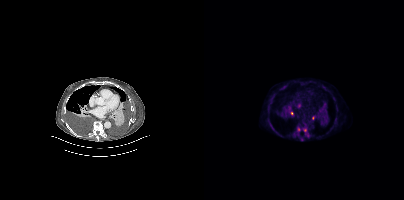
Coordinates are pixels of the whole 404×200 image, on the PET (right) panel. PSMA-avid tumor lesion bounding box (x1, y1, x2, y2): x1=304 y1=129 x2=309 y2=137. Small PSMA-avid foci (2 to 4 PET voxels across) near (center x, center y): (298, 129); (312, 118); (291, 113); (301, 139).